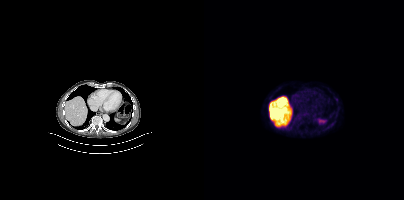
Negative for PSMA-avid disease on this slice.